Paired axial CT (left) and PSMA PET (right), [18F]PSMA-1007 tracer. Acquired on Siemens Biograph mCT Flow 20. Slice position z = 406 mm. PET matrix 200×200, 4.1 mm in-plane voxel size.
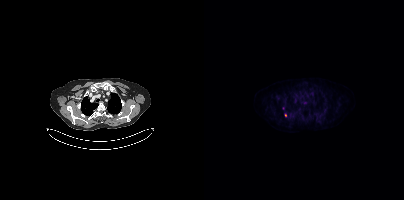
Only PSMA-avid lesion pieces thinner than 2 PET voxels on this slice (not listed).